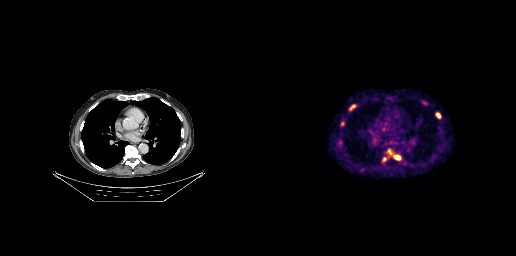
- Left: CT. Right: PSMA PET, same axial level, 68Ga tracer
Findings: Coordinates are pixels of the whole 516×256 image, on the PET (right) panel. (showing 5 of 6 foci) PSMA-avid tumor lesion bounding boxes (x0,y0,x1,y1): [436,113,440,118], [340,121,344,126], [350,104,355,108], [395,156,400,159]. Small PSMA-avid focus (2 to 4 PET voxels across) near (center x, center y): (389, 151).